Two-panel axial: CT | PSMA PET, 18F tracer. Slice 267 of 413. PET matrix 200×200, 4.1 mm in-plane voxel size.
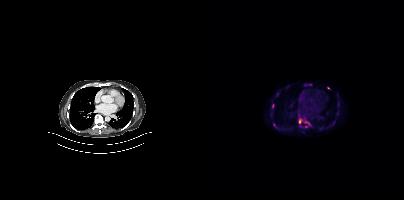
Coordinates are pixels of the whole 404×200 image, on the PET (right) panel. PSMA-avid tumor lesion bounding boxes (partial; 1 more focus not listed):
| # | x0 | y0 | x1 | y1 |
|---|---|---|---|---|
| 1 | 304 | 120 | 309 | 125 |
Small PSMA-avid foci (2 to 4 PET voxels across) near (center x, center y): (299, 121); (274, 125); (306, 126); (273, 105); (328, 88).